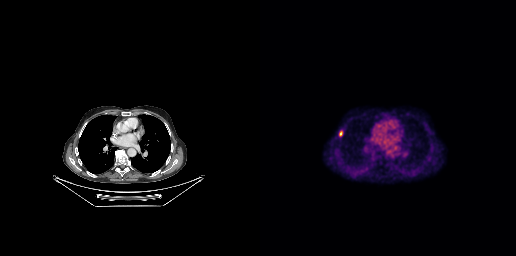
{"modality":"PSMA PET/CT","view":"axial","tracer":"18F-PSMA","image_size":[516,256],"boxes_on":"pet_panel","coord_format":"x0,y0,x1,y1","lesion_bboxes":[[339,130,343,136]]}